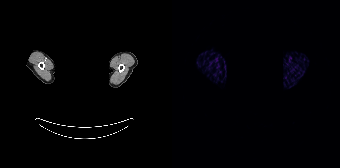
A rectangular block over the head has been blanked out for de-identification. Two-panel axial: CT | PSMA PET, [68Ga]Ga-PSMA-11 tracer. Slice 189 of 195. PET matrix 168×168, 4.1 mm in-plane voxel size. This slice has no annotated PSMA-avid lesion.